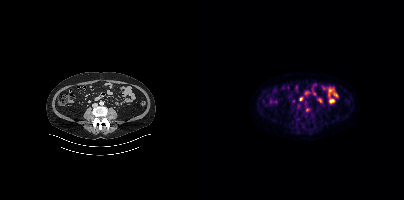
Coordinates are pixels of the whole 404×200 image, on the PET (right) panel. Small PSMA-avid focus (2 to 4 PET voxels across) near (center x, center y): (307, 109).